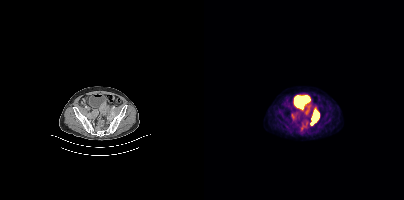
Technique: Two-panel axial: CT | PSMA PET, 18F tracer. PET matrix 200×200, 4.1 mm in-plane voxel size.
Findings: Coordinates are pixels of the whole 404×200 image, on the PET (right) panel. (showing 3 of 4 foci) PSMA-avid tumor lesion bounding boxes (x1, y1, x2, y2): x1=311 y1=110 x2=319 y2=124 | x1=304 y1=108 x2=310 y2=115 | x1=291 y1=113 x2=296 y2=120.